Two-panel axial: CT | PSMA PET, 68Ga tracer. Slice position z = -446 mm. PET matrix 168×168, 4.1 mm in-plane voxel size.
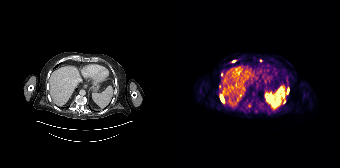
Coordinates are pixels of the whole 340×168 image, on the PET (right) panel. (showing 4 of 6 foci) PSMA-avid tumor lesion bounding boxes (x1, y1, x2, y2): x1=220 y1=94 x2=223 y2=101 | x1=287 y1=89 x2=288 y2=93. Small PSMA-avid foci (2 to 4 PET voxels across) near (center x, center y): (233, 60) | (219, 86).